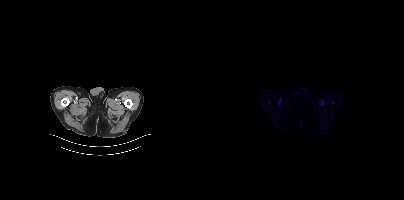
Negative for PSMA-avid disease on this slice.